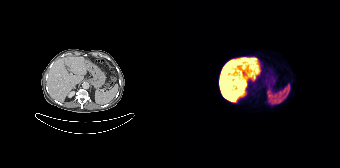
This slice has no annotated PSMA-avid lesion.